Paired axial CT (left) and PSMA PET (right), 68Ga tracer. PET matrix 168×168, 4.1 mm in-plane voxel size.
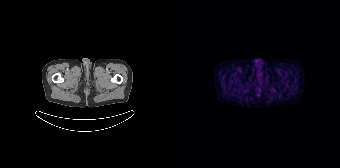
No tumor lesions annotated on this slice.